Technique: Left: CT. Right: PSMA PET, same axial level, 18F-PSMA tracer. acquired on Siemens Biograph mCT Flow 20. slice 286 of 401. PET matrix 200×200, 4.1 mm in-plane voxel size.
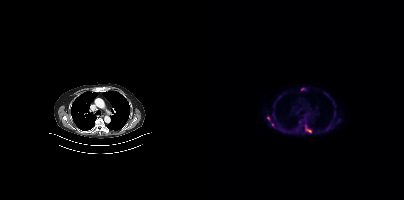
Findings: Coordinates are pixels of the whole 404×200 image, on the PET (right) panel. (showing 5 of 6 foci) PSMA-avid tumor lesion bounding boxes (x1, y1, x2, y2): x1=305 y1=125 x2=311 y2=132; x1=325 y1=126 x2=330 y2=130. Small PSMA-avid foci (2 to 4 PET voxels across) near (center x, center y): (268, 118); (272, 124); (303, 89).